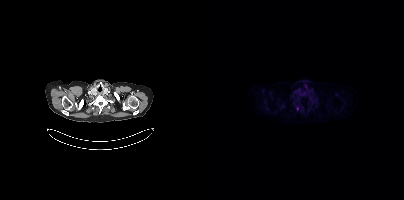
Findings: Coordinates are pixels of the whole 404×200 image, on the PET (right) panel. Small PSMA-avid focus (2 to 4 PET voxels across) near (center x, center y): (297, 108).
Technique: Paired axial CT (left) and PSMA PET (right), 18F-PSMA tracer. acquired on Siemens Biograph mCT Flow 20. slice 335 of 395. PET matrix 200×200, 4.1 mm in-plane voxel size.